Technique: Left: CT. Right: PSMA PET, same axial level, [68Ga]Ga-PSMA-11 tracer.
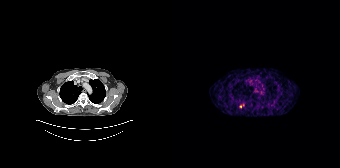
Findings: Coordinates are pixels of the whole 340×168 image, on the PET (right) panel. PSMA-avid tumor lesion bounding box (x1, y1, x2, y2): x1=239 y1=104 x2=243 y2=108.